- Left: CT. Right: PSMA PET, same axial level, [18F]PSMA-1007 tracer
- PET matrix 200×200, 4.1 mm in-plane voxel size
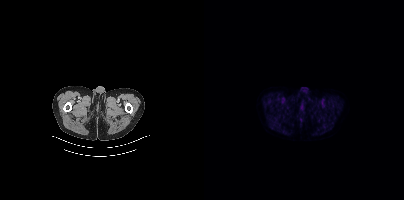
Findings: No PSMA-avid tumor lesions on this slice.